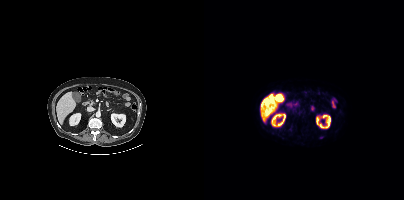
This slice has no annotated PSMA-avid lesion.